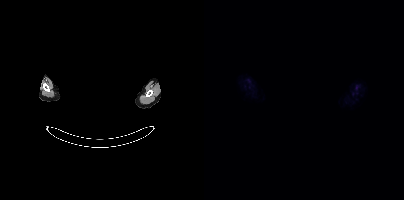
Technique: Two-panel axial: CT | PSMA PET, [18F]PSMA-1007 tracer. PET matrix 200×200, 4.1 mm in-plane voxel size.
Note: Privacy masking over the head, with the pixels inside a rectangle set to black.
Findings: No tumor lesions annotated on this slice.